modality: PSMA PET/CT | tracer: 68Ga | view: axial | PET matrix: 200×200
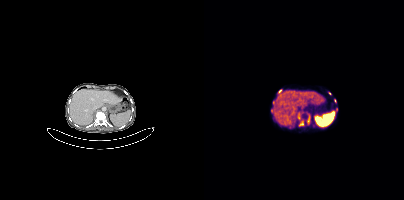
Coordinates are pixels of the whole 404×200 image, on the PET (right) panel. (showing 7 of 9 foci) PSMA-avid tumor lesion bounding boxes (x0,y0,x1,y1): [307,113,310,122], [299,121,303,125], [271,107,273,112], [278,89,281,93]. Small PSMA-avid foci (2 to 4 PET voxels across) near (center x, center y): (336, 109), (329, 93), (299, 117).